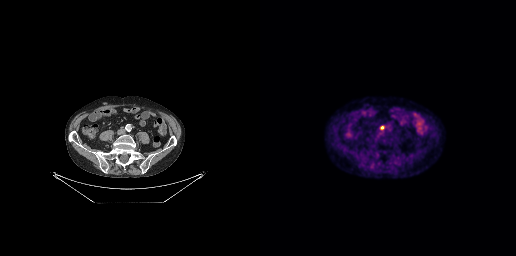
Coordinates are pixels of the whole 516×256 image, on the PET (right) panel. PSMA-avid tumor lesion bounding box (x0, y0)-(x1, y1): (380, 126)-(384, 129).